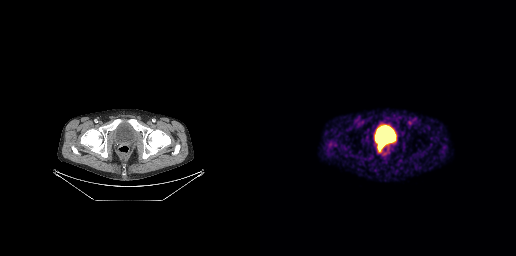
Coordinates are pixels of the whole 516×256 image, on the PET (right) panel. PSMA-avid tumor lesion bounding box (x0, y0)-(x1, y1): (379, 142)-(383, 147).